- Left: CT. Right: PSMA PET, same axial level, [18F]PSMA-1007 tracer
- slice position z = -452 mm
- PET matrix 200×200, 4.1 mm in-plane voxel size
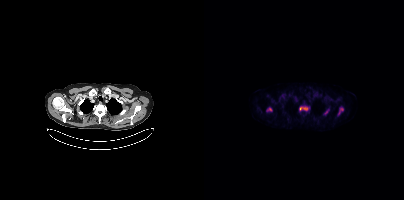
Findings: Coordinates are pixels of the whole 404×200 image, on the PET (right) panel. PSMA-avid tumor lesion bounding boxes (x0,y0,x1,y1): [299,107,307,110] [338,107,343,114] [325,110,328,114]. Small PSMA-avid focus (2 to 4 PET voxels across) near (center x, center y): (269, 109).